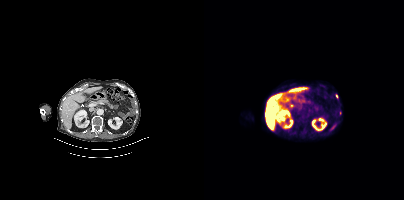
{"modality":"PSMA PET/CT","view":"axial","tracer":"18F-PSMA","image_size":[404,200],"boxes_on":"pet_panel","coord_format":"x0,y0,x1,y1","partial":true,"lesion_bboxes":[[336,94,338,98]]}